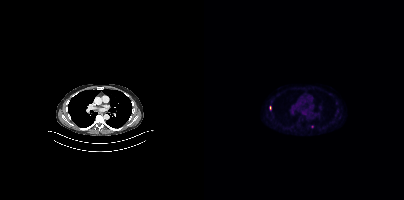
modality: PSMA PET/CT | tracer: 18F | view: axial
Coordinates are pixels of the whole 404×200 image, on the PET (right) panel. Small PSMA-avid foci (2 to 4 PET voxels across) near (center x, center y): (312, 126) / (270, 107).